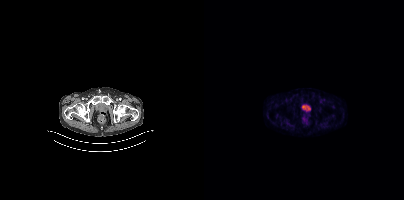
Negative for PSMA-avid disease on this slice. Left: CT. Right: PSMA PET, same axial level, 18F tracer. Acquired on Siemens Biograph mCT Flow 20. PET matrix 200×200, 4.1 mm in-plane voxel size.